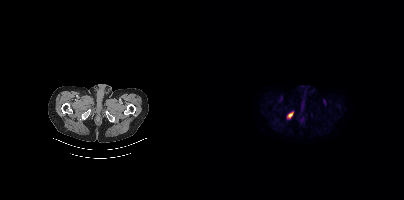
Coordinates are pixels of the whole 404×200 image, on the PET (right) panel. Small PSMA-avid focus (2 to 4 PET voxels across) near (center x, center y): (290, 114).